Paired axial CT (left) and PSMA PET (right), 18F-PSMA tracer. Acquired on Siemens Biograph mCT Flow 20. Slice 214 of 387.
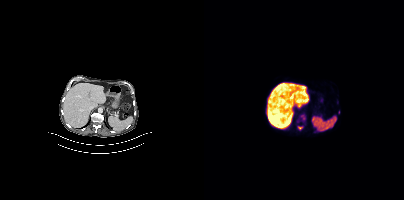
Coordinates are pixels of the whole 404×200 image, on the PET (right) panel. PSMA-avid tumor lesion bounding box (x0, y0)-(x1, y1): (298, 127)-(302, 129).